Left: CT. Right: PSMA PET, same axial level, 18F tracer. De-identified by setting a box covering the face to black before release.
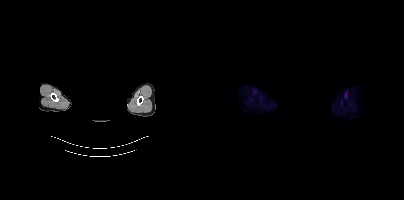
This slice has no annotated PSMA-avid lesion.